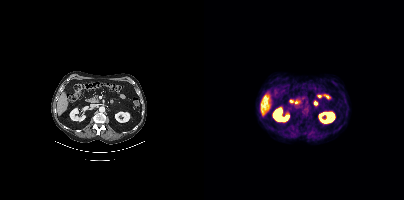
Negative for PSMA-avid disease on this slice.